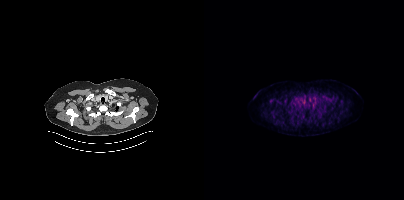
{"modality":"PSMA PET/CT","view":"axial","tracer":"[18F]PSMA-1007","image_size":[404,200],"boxes_on":"pet_panel","coord_format":"x0,y0,x1,y1","psma_avid_lesions":false}